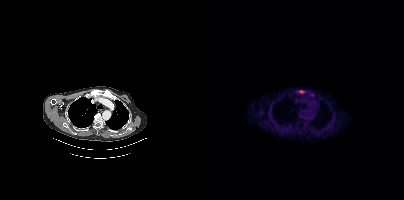
Coordinates are pixels of the whole 404×200 image, on the PET (right) panel. Small PSMA-avid focus (2 to 4 PET voxels across) near (center x, center y): (301, 91).